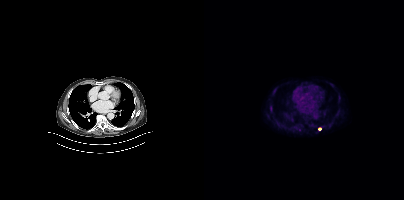
{"image_size":[404,200],"boxes_on":"pet_panel","coord_format":"x0,y0,x1,y1","lesion_bboxes":[],"small_foci_centers":[[319,128]],"modality":"PSMA PET/CT","view":"axial","tracer":"[18F]PSMA-1007"}